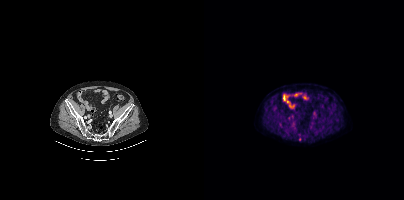
Two-panel axial: CT | PSMA PET, 18F-PSMA tracer. Acquired on Siemens Biograph mCT Flow 20. PET matrix 200×200, 4.1 mm in-plane voxel size. Coordinates are pixels of the whole 404×200 image, on the PET (right) panel. Small PSMA-avid focus (2 to 4 PET voxels across) near (center x, center y): (299, 139).